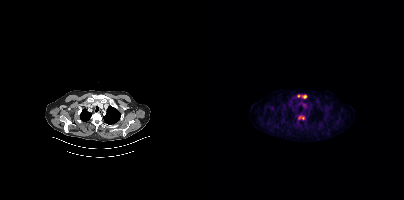
Coordinates are pixels of the whole 404×200 image, on the PET (right) panel. PSMA-avid tumor lesion bounding boxes (x1, y1, x2, y2): x1=298 y1=115 x2=305 y2=119; x1=297 y1=95 x2=306 y2=98.
modality: PSMA PET/CT | tracer: [18F]PSMA-1007 | view: axial